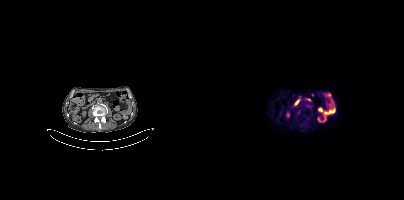
Coordinates are pixels of the whole 404×200 image, on the PET (right) panel. Small PSMA-avid focus (2 to 4 PET voxels across) near (center x, center y): (296, 106).